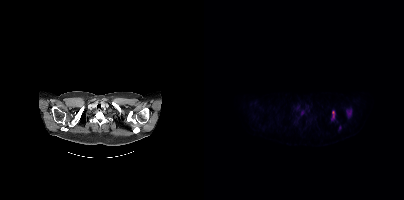
Coordinates are pixels of the whole 404×200 image, on the PET (right) panel. PSMA-avid tumor lesion bounding boxes (x0, y0)-(x1, y1): (346, 110)-(351, 115) / (332, 111)-(334, 117). Small PSMA-avid foci (2 to 4 PET voxels across) near (center x, center y): (340, 127) / (302, 113).